Technique: Paired axial CT (left) and PSMA PET (right), [68Ga]Ga-PSMA-11 tracer.
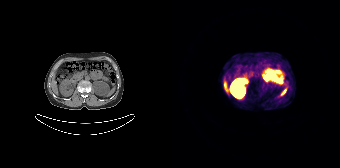
Findings: This slice has no annotated PSMA-avid lesion.